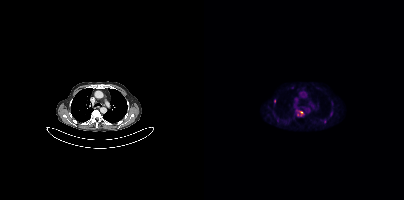
- Left: CT. Right: PSMA PET, same axial level, [18F]PSMA-1007 tracer
- acquired on Siemens Biograph mCT Flow 20
Findings: Coordinates are pixels of the whole 404×200 image, on the PET (right) panel. (showing 3 of 4 foci) PSMA-avid tumor lesion bounding box (x1, y1, x2, y2): x1=298 y1=111 x2=303 y2=115. Small PSMA-avid foci (2 to 4 PET voxels across) near (center x, center y): (274, 100); (297, 114).